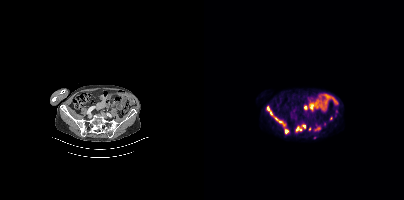
Coordinates are pixels of the whole 404×200 image, on the PET (right) panel. (showing 9 of 10 foci) PSMA-avid tumor lesion bounding boxes (x0, y0)-(x1, y1): (266, 106)-(285, 126); (296, 124)-(305, 131); (285, 129)-(288, 133); (315, 127)-(320, 130). Small PSMA-avid foci (2 to 4 PET voxels across) near (center x, center y): (324, 123); (331, 118); (310, 128); (335, 114); (314, 137).